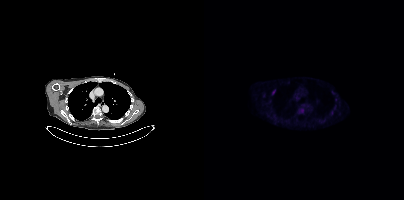
modality: PSMA PET/CT | tracer: 18F-PSMA | view: axial
Coordinates are pixels of the whole 404×200 image, on the PET (right) panel. PSMA-avid tumor lesion bounding box (x0,y0,x1,y1): [299,108,303,112]. Small PSMA-avid foci (2 to 4 PET voxels across) near (center x, center y): (274, 91), (335, 99).